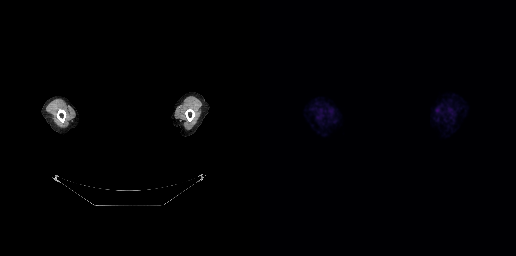
The head region is masked for de-identification.
This slice has no annotated PSMA-avid lesion.